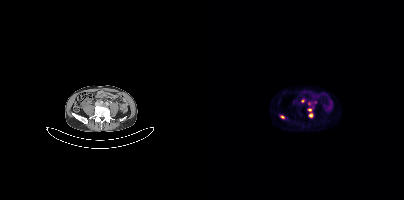
{"modality":"PSMA PET/CT","view":"axial","tracer":"[68Ga]Ga-PSMA-11","image_size":[404,200],"boxes_on":"pet_panel","coord_format":"x0,y0,x1,y1","partial":true,"lesion_bboxes":[[309,113,313,117],[280,116,284,118]],"small_foci_centers":[[309,109],[302,100],[309,103]]}